Two-panel axial: CT | PSMA PET, 18F-PSMA tracer. Acquired on Siemens Biograph mCT Flow 20. PET matrix 200×200, 4.1 mm in-plane voxel size.
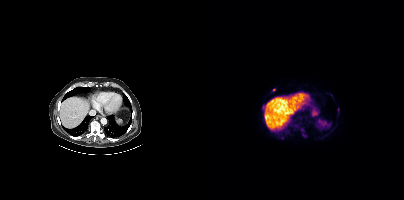
Coordinates are pixels of the whole 404×200 image, on the PET (right) panel. (showing 4 of 5 foci) Small PSMA-avid foci (2 to 4 PET voxels across) near (center x, center y): (282, 137); (304, 135); (274, 89); (302, 129).